Paired axial CT (left) and PSMA PET (right), [18F]PSMA-1007 tracer. Acquired on GE Discovery 690. Slice position z = -153 mm. PET matrix 256×256, 2.7 mm in-plane voxel size.
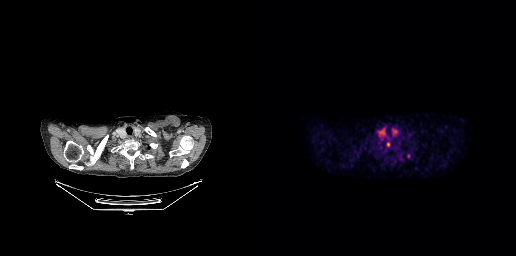
Coordinates are pixels of the whole 516×256 image, on the PET (right) panel. PSMA-avid tumor lesion bounding boxes:
| # | x0 | y0 | x1 | y1 |
|---|---|---|---|---|
| 1 | 387 | 142 | 389 | 146 |
Small PSMA-avid focus (2 to 4 PET voxels across) near (center x, center y): (408, 155).